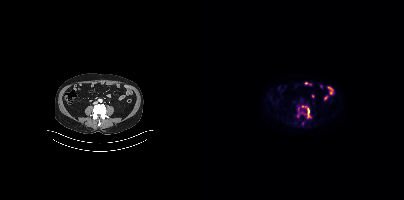
{"modality":"PSMA PET/CT","view":"axial","tracer":"18F","image_size":[404,200],"boxes_on":"pet_panel","coord_format":"x0,y0,x1,y1","partial":true,"lesion_bboxes":[[301,105,311,118]],"small_foci_centers":[[298,115],[298,109],[303,113]]}